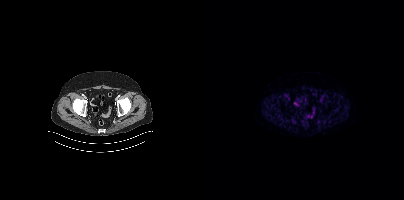
modality: PSMA PET/CT | tracer: 18F-PSMA | view: axial | PET matrix: 200×200
This slice has no annotated PSMA-avid lesion.